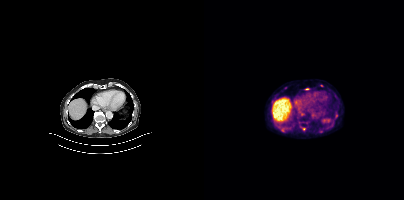
- Two-panel axial: CT | PSMA PET, 18F tracer
- slice position z = -509 mm
Findings: Coordinates are pixels of the whole 404×200 image, on the PET (right) panel. (showing 3 of 4 foci) PSMA-avid tumor lesion bounding box (x1, y1, x2, y2): x1=305 y1=88 x2=309 y2=89. Small PSMA-avid foci (2 to 4 PET voxels across) near (center x, center y): (321, 85) / (303, 128).